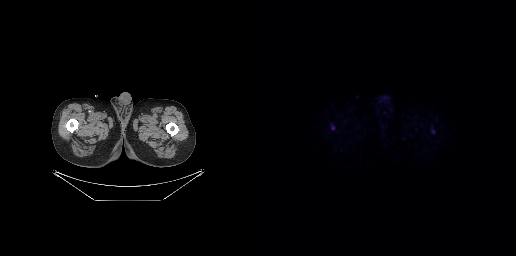
Findings: Coordinates are pixels of the whole 516×256 image, on the PET (right) panel. Small PSMA-avid focus (2 to 4 PET voxels across) near (center x, center y): (333, 128).
- Two-panel axial: CT | PSMA PET, [18F]PSMA-1007 tracer
- acquired on GE Discovery 690